modality: PSMA PET/CT | tracer: 18F | view: axial | PET matrix: 200×200
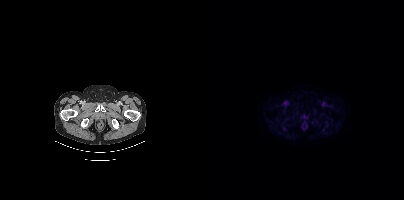
This slice has no annotated PSMA-avid lesion.